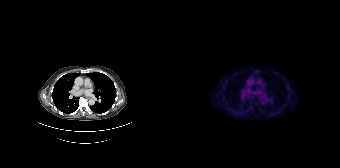
Findings: Coordinates are pixels of the whole 340×168 image, on the PET (right) panel. Small PSMA-avid focus (2 to 4 PET voxels across) near (center x, center y): (288, 87).
- Two-panel axial: CT | PSMA PET, 18F tracer
- PET matrix 168×168, 4.1 mm in-plane voxel size